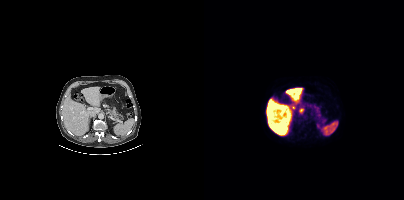
{"modality":"PSMA PET/CT","view":"axial","tracer":"18F-PSMA","image_size":[404,200],"boxes_on":"pet_panel","coord_format":"x0,y0,x1,y1","psma_avid_lesions":false}